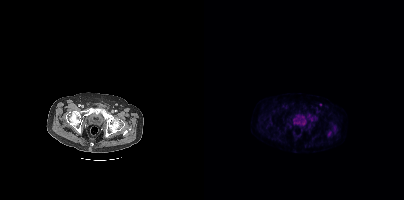
This slice has no annotated PSMA-avid lesion.